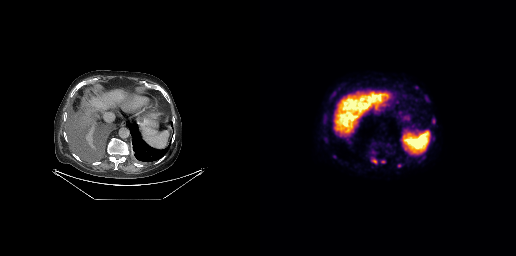
Coordinates are pixels of the whole 516×256 image, on the PET (right) panel. PSMA-avid tumor lesion bounding boxes (x0, y0)-(x1, y1): (432, 118)-(435, 124); (372, 159)-(376, 163). Small PSMA-avid foci (2 to 4 PET voxels across) near (center x, center y): (399, 165); (383, 161).